Technique: Two-panel axial: CT | PSMA PET, 18F-PSMA tracer. acquired on Siemens Biograph mCT Flow 20. slice 35 of 409.
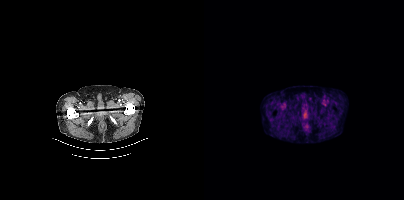
Findings: Negative for PSMA-avid disease on this slice.